de-identification: rectangular block over head set to black | modality: PSMA PET/CT | tracer: [18F]PSMA-1007 | view: axial
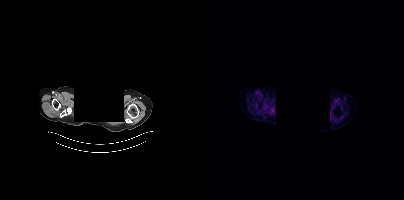
No PSMA-avid tumor lesions on this slice.